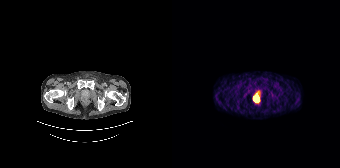
Technique: Left: CT. Right: PSMA PET, same axial level, 68Ga tracer. acquired on Siemens Biograph 64-4R TruePoint.
Findings: Coordinates are pixels of the whole 340×168 image, on the PET (right) panel. PSMA-avid tumor lesion bounding box (x0, y0)-(x1, y1): (253, 96)-(259, 102).